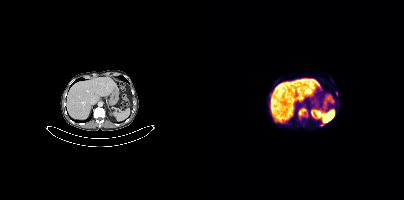
Left: CT. Right: PSMA PET, same axial level, [18F]PSMA-1007 tracer. PET matrix 200×200, 4.1 mm in-plane voxel size. Coordinates are pixels of the whole 404×200 image, on the PET (right) panel. PSMA-avid tumor lesion bounding box (x1, y1, x2, y2): x1=298 y1=108 x2=307 y2=116.